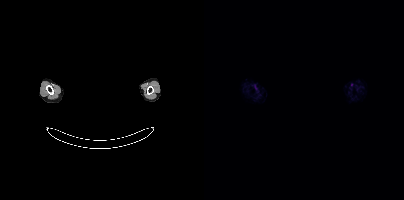
{"modality":"PSMA PET/CT","view":"axial","tracer":"[18F]PSMA-1007","image_size":[404,200],"boxes_on":"pet_panel","coord_format":"x0,y0,x1,y1","redaction":"facial region redacted","psma_avid_lesions":false}